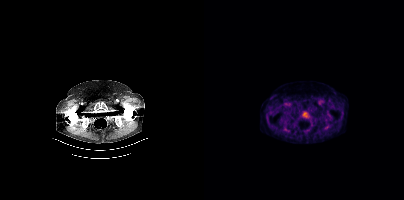
No PSMA-avid tumor lesions on this slice.